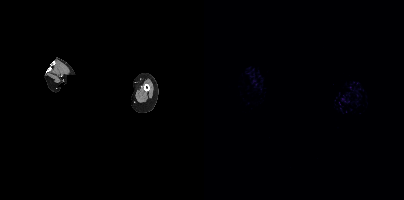
{"modality":"PSMA PET/CT","view":"axial","tracer":"[68Ga]Ga-PSMA-11","image_size":[404,200],"boxes_on":"pet_panel","coord_format":"x0,y0,x1,y1","psma_avid_lesions":false,"de-identification":"rectangular block over head set to black"}